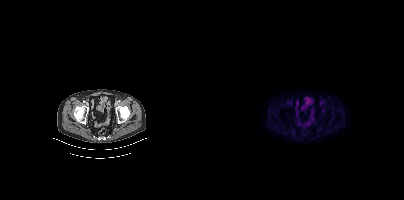
Only PSMA-avid lesion pieces thinner than 2 PET voxels on this slice (not listed). Paired axial CT (left) and PSMA PET (right), 18F-PSMA tracer. Acquired on Siemens Biograph mCT Flow 20. PET matrix 200×200, 4.1 mm in-plane voxel size.